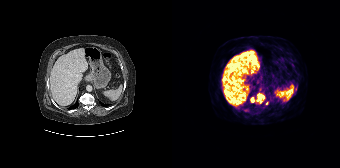
Coordinates are pixels of the whole 340×168 image, on the PET (right) panel. (showing 4 of 5 foci) PSMA-avid tumor lesion bounding boxes (x0,y0,x1,y1): [256,93,264,103], [250,97,254,102]. Small PSMA-avid foci (2 to 4 PET voxels across) near (center x, center y): (266, 103), (295, 89). Left: CT. Right: PSMA PET, same axial level, 68Ga-PSMA tracer.